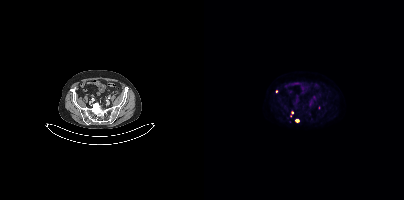
Two-panel axial: CT | PSMA PET, [18F]PSMA-1007 tracer. Slice 118 of 397. PET matrix 200×200, 4.1 mm in-plane voxel size. This slice has no annotated PSMA-avid lesion.